Two-panel axial: CT | PSMA PET, 18F-PSMA tracer. Acquired on Siemens Biograph mCT Flow 20. Slice 111 of 356.
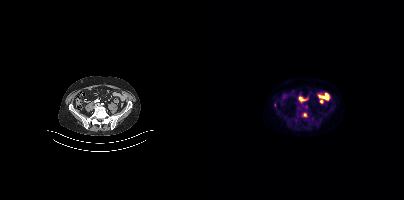
Coordinates are pixels of the whole 404×200 image, on the PET (right) panel. (showing 1 of 2 foci) Small PSMA-avid focus (2 to 4 PET voxels across) near (center x, center y): (305, 114).